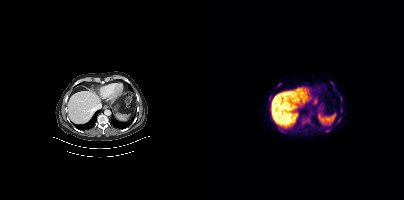
Technique: Paired axial CT (left) and PSMA PET (right), 18F-PSMA tracer. acquired on Siemens Biograph mCT Flow 20. slice 216 of 395. PET matrix 200×200, 4.1 mm in-plane voxel size.
Findings: Coordinates are pixels of the whole 404×200 image, on the PET (right) panel. (showing 9 of 10 foci) PSMA-avid tumor lesion bounding boxes (x0, y0)-(x1, y1): (325, 129)-(329, 132) | (280, 130)-(285, 132) | (337, 117)-(340, 122) | (340, 108)-(342, 112). Small PSMA-avid foci (2 to 4 PET voxels across) near (center x, center y): (270, 97) | (331, 83) | (279, 84) | (308, 119) | (303, 122).